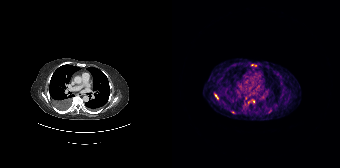
Technique: Left: CT. Right: PSMA PET, same axial level, [68Ga]Ga-PSMA-11 tracer. acquired on Siemens Biograph 64-4R TruePoint. PET matrix 168×168, 4.1 mm in-plane voxel size.
Findings: Coordinates are pixels of the whole 340×168 image, on the PET (right) panel. (showing 3 of 4 foci) PSMA-avid tumor lesion bounding box (x1, y1, x2, y2): x1=214 y1=94 x2=218 y2=99. Small PSMA-avid foci (2 to 4 PET voxels across) near (center x, center y): (232, 112) / (253, 64).